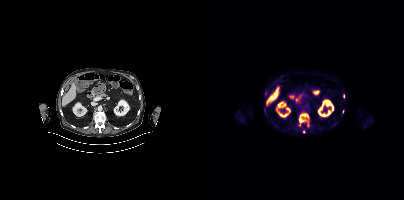
- Two-panel axial: CT | PSMA PET, 18F-PSMA tracer
- slice 171 of 401
- PET matrix 200×200, 4.1 mm in-plane voxel size
Findings: Coordinates are pixels of the whole 404×200 image, on the PET (right) panel. (showing 3 of 4 foci) PSMA-avid tumor lesion bounding box (x1, y1, x2, y2): x1=299 y1=114 x2=308 y2=122. Small PSMA-avid foci (2 to 4 PET voxels across) near (center x, center y): (343, 96); (303, 131).